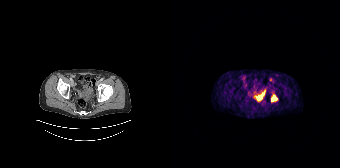
{"modality":"PSMA PET/CT","view":"axial","tracer":"68Ga-PSMA","image_size":[340,168],"boxes_on":"pet_panel","coord_format":"x0,y0,x1,y1","lesion_bboxes":[[271,95,277,101]],"small_foci_centers":[[270,79]]}